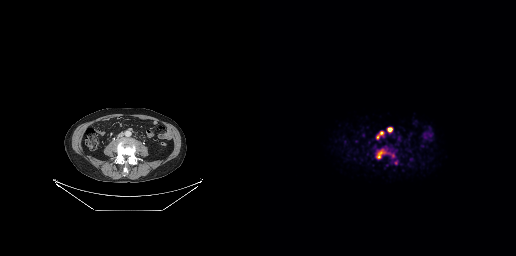
Technique: Paired axial CT (left) and PSMA PET (right), [68Ga]Ga-PSMA-11 tracer. PET matrix 256×256, 2.7 mm in-plane voxel size.
Findings: Coordinates are pixels of the whole 516×256 image, on the PET (right) panel. PSMA-avid tumor lesion bounding boxes (x0,y0,x1,y1): [377,151,383,158], [376,132,382,138]. Small PSMA-avid focus (2 to 4 PET voxels across) near (center x, center y): (389, 129).